Paired axial CT (left) and PSMA PET (right), [18F]PSMA-1007 tracer. Acquired on GE Discovery 690.
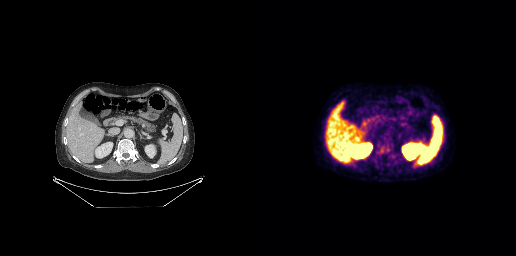
Negative for PSMA-avid disease on this slice.